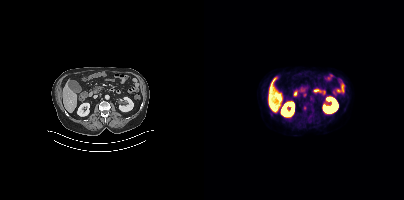
Technique: Paired axial CT (left) and PSMA PET (right), [18F]PSMA-1007 tracer. slice position z = -1222 mm.
Findings: Coordinates are pixels of the whole 404×200 image, on the PET (right) panel. PSMA-avid tumor lesion bounding boxes (x0,y0,x1,y1): [303,106,306,110], [303,92,306,96].